Two-panel axial: CT | PSMA PET, 18F tracer. PET matrix 200×200, 4.1 mm in-plane voxel size.
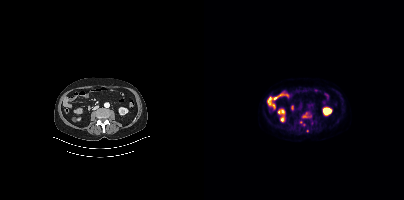
Coordinates are pixels of the whole 404×200 image, on the PET (right) panel. PSMA-avid tumor lesion bounding box (x0,y0,x1,y1): [301,122,305,126]. Small PSMA-avid focus (2 to 4 PET voxels across) near (center x, center y): (307, 130).